- Left: CT. Right: PSMA PET, same axial level, 18F tracer
- slice 105 of 411
- PET matrix 200×200, 4.1 mm in-plane voxel size
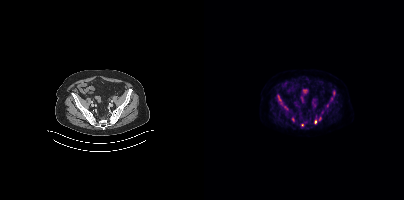
Findings: Coordinates are pixels of the whole 404×200 image, on the PET (right) panel. (showing 7 of 10 foci) PSMA-avid tumor lesion bounding boxes (x1, y1, x2, y2): x1=333 y1=90 x2=335 y2=95; x1=278 y1=95 x2=281 y2=100. Small PSMA-avid foci (2 to 4 PET voxels across) near (center x, center y): (315, 121); (293, 118); (331, 98); (320, 118); (302, 124).